Paired axial CT (left) and PSMA PET (right), 18F-PSMA tracer.
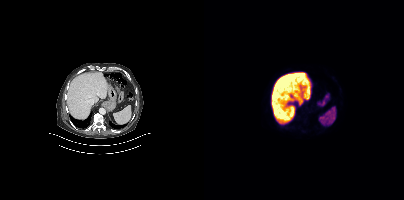
No tumor lesions annotated on this slice.